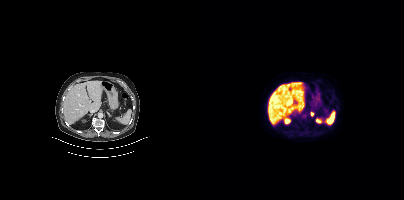
Coordinates are pixels of the whole 404×200 image, on the PET (right) panel. PSMA-avid tumor lesion bounding box (x0, y0)-(x1, y1): (310, 112)-(313, 116).